Paired axial CT (left) and PSMA PET (right), 18F-PSMA tracer.
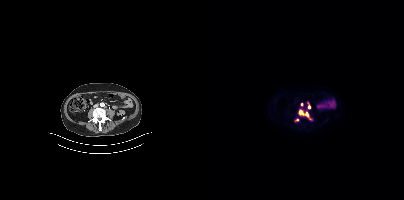
Coordinates are pixels of the whole 404×200 image, on the PET (right) panel. PSMA-avid tumor lesion bounding boxes (x0,y0,x1,y1): [299,109,311,119] [307,102,310,108]. Small PSMA-avid foci (2 to 4 PET voxels across) near (center x, center y): (296, 119) (301, 104).